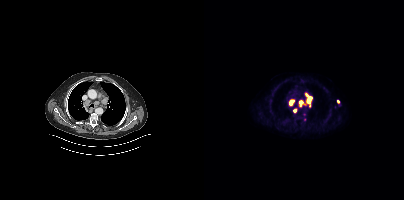
Findings: Coordinates are pixels of the whole 404×200 image, on the PET (right) panel. PSMA-avid tumor lesion bounding boxes (x0, y0)-(x1, y1): (299, 93)-(312, 107) / (289, 99)-(294, 105) / (293, 108)-(296, 112). Small PSMA-avid focus (2 to 4 PET voxels across) near (center x, center y): (338, 101).
- Two-panel axial: CT | PSMA PET, 18F tracer
- acquired on Siemens Biograph mCT Flow 20